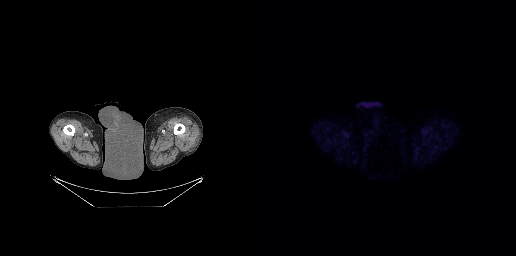
Paired axial CT (left) and PSMA PET (right), 18F tracer. Slice 38 of 299. No PSMA-avid tumor lesions on this slice.